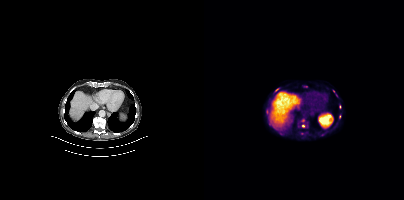
{"modality":"PSMA PET/CT","view":"axial","tracer":"18F","image_size":[404,200],"boxes_on":"pet_panel","coord_format":"x0,y0,x1,y1","partial":true,"lesion_bboxes":[[266,109,268,113]],"small_foci_centers":[[340,106],[303,125],[339,116],[276,89]]}